modality: PSMA PET/CT | tracer: 18F | view: axial | PET matrix: 200×200
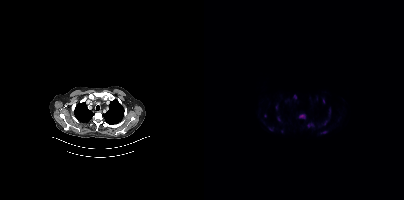
Coordinates are pixels of the whole 404×200 image, on the PET (right) panel. (showing 8 of 13 foci) PSMA-avid tumor lesion bounding boxes (x0,y0,x1,y1): [298,113,306,118] [323,99,324,103]. Small PSMA-avid foci (2 to 4 PET voxels across) near (center x, center y): (295, 96) (324, 132) (325, 122) (278, 119) (308, 125) (270, 129).